modality: PSMA PET/CT | tracer: 18F-PSMA | view: axial | PET matrix: 200×200
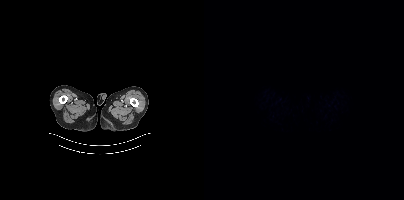
Negative for PSMA-avid disease on this slice.